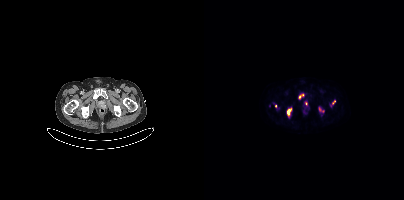
Coordinates are pixels of the whole 404×200 image, on the PET (right) panel. (showing 6 of 7 foci) PSMA-avid tumor lesion bounding boxes (x0, y0)-(x1, y1): (319, 107)-(323, 112) / (287, 109)-(290, 115). Small PSMA-avid foci (2 to 4 PET voxels across) near (center x, center y): (299, 96) / (334, 101) / (275, 106) / (306, 103).